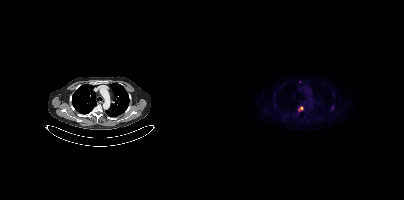
{"image_size":[404,200],"boxes_on":"pet_panel","coord_format":"x0,y0,x1,y1","lesion_bboxes":[[298,106,303,111]],"small_foci_centers":[[300,81]],"modality":"PSMA PET/CT","view":"axial","tracer":"18F"}